modality: PSMA PET/CT | tracer: [68Ga]Ga-PSMA-11 | view: axial | PET matrix: 200×200
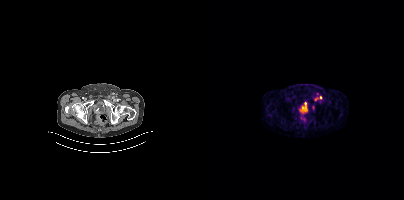
Coordinates are pixels of the whole 404×200 image, on the PET (right) panel. Small PSMA-avid foci (2 to 4 PET voxels across) near (center x, center y): (305, 103) / (313, 107) / (320, 97).